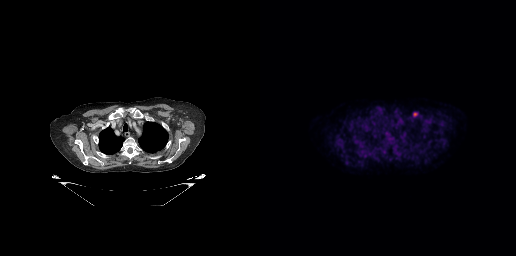
Left: CT. Right: PSMA PET, same axial level, [18F]PSMA-1007 tracer. Slice 250 of 299.
Coordinates are pixels of the whole 516×256 image, on the PET (right) panel. PSMA-avid tumor lesion bounding boxes:
| # | x0 | y0 | x1 | y1 |
|---|---|---|---|---|
| 1 | 413 | 112 | 418 | 116 |